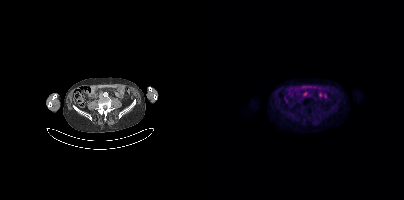
{"image_size":[404,200],"boxes_on":"pet_panel","coord_format":"x0,y0,x1,y1","lesion_bboxes":[[303,92,307,95]],"modality":"PSMA PET/CT","view":"axial","tracer":"18F"}